Two-panel axial: CT | PSMA PET, 18F tracer. PET matrix 200×200, 4.1 mm in-plane voxel size.
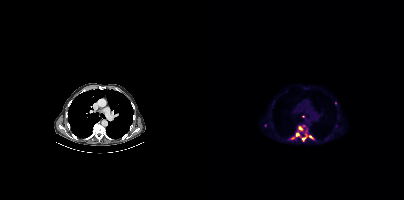
Coordinates are pixels of the whole 404×200 image, on the PET (right) panel. (showing 7 of 9 foci) PSMA-avid tumor lesion bounding boxes (x1, y1, x2, y2): x1=299 y1=125 x2=305 y2=130; x1=296 y1=132 x2=299 y2=136. Small PSMA-avid foci (2 to 4 PET voxels across) near (center x, center y): (303, 139); (335, 103); (310, 136); (303, 116); (292, 137).